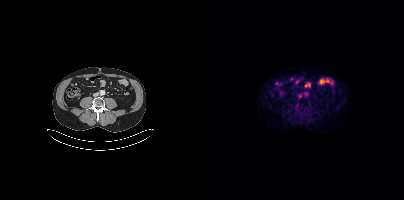
{"modality":"PSMA PET/CT","view":"axial","tracer":"18F","image_size":[404,200],"boxes_on":"pet_panel","coord_format":"x0,y0,x1,y1","lesion_bboxes":[],"small_foci_centers":[[299,96]]}